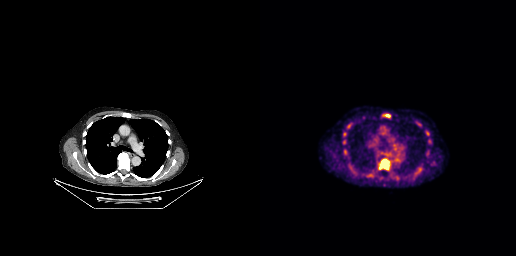
- Two-panel axial: CT | PSMA PET, 18F-PSMA tracer
- acquired on GE Discovery 690
- slice 195 of 263
Findings: Coordinates are pixels of the whole 516×256 image, on the PET (right) panel. PSMA-avid tumor lesion bounding boxes (x1, y1, x2, y2): x1=378 y1=158 x2=390 y2=170; x1=383 y1=114 x2=390 y2=117.